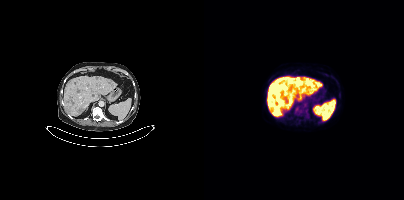
modality: PSMA PET/CT | tracer: 18F-PSMA | view: axial | PET matrix: 200×200
Coordinates are pixels of the whole 404×200 image, on the PET (right) panel. PSMA-avid tumor lesion bounding boxes (x0,y0,x1,y1): [270,107,279,115], [269,98,275,103], [295,107,300,112].